modality: PSMA PET/CT | tracer: [18F]PSMA-1007 | view: axial
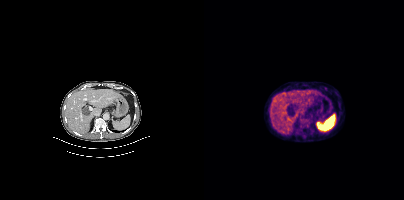
Coordinates are pixels of the whole 404×200 image, on the PET (right) panel. PSMA-avid tumor lesion bounding box (x1, y1, x2, y2): x1=298 y1=117 x2=311 y2=126.